Two-panel axial: CT | PSMA PET, 18F-PSMA tracer. Acquired on Siemens Biograph mCT Flow 20. Slice position z = -1125 mm. PET matrix 200×200, 4.1 mm in-plane voxel size.
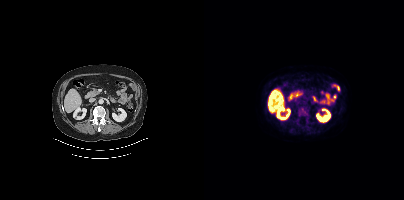
Coordinates are pixels of the whole 404×200 image, on the PET (right) panel. PSMA-avid tumor lesion bounding boxes:
| # | x0 | y0 | x1 | y1 |
|---|---|---|---|---|
| 1 | 297 | 107 | 309 | 119 |
Small PSMA-avid focus (2 to 4 PET voxels across) near (center x, center y): (298, 120).